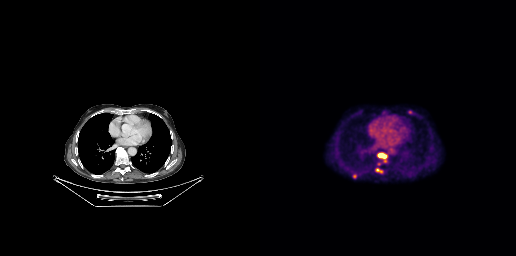
Paired axial CT (left) and PSMA PET (right), [18F]PSMA-1007 tracer. Slice 172 of 263. PET matrix 256×256, 2.7 mm in-plane voxel size.
Coordinates are pixels of the whole 516×256 image, on the PET (right) panel. PSMA-avid tumor lesion bounding boxes:
| # | x0 | y0 | x1 | y1 |
|---|---|---|---|---|
| 1 | 375 | 168 | 383 | 173 |
| 2 | 378 | 154 | 386 | 157 |
| 3 | 353 | 174 | 356 | 178 |
Small PSMA-avid focus (2 to 4 PET voxels across) near (center x, center y): (378, 164).